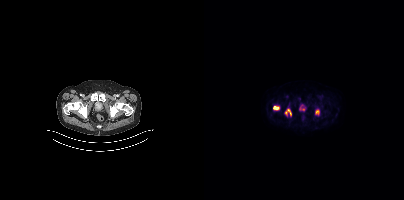
Coordinates are pixels of the whole 404×200 image, on the PET (right) panel. (showing 3 of 4 foci) PSMA-avid tumor lesion bounding boxes (x1, y1, x2, y2): x1=285 y1=109 x2=291 y2=115 / x1=315 y1=109 x2=319 y2=115 / x1=273 y1=106 x2=279 y2=109.